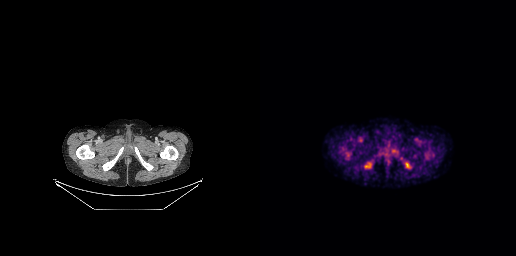
Coordinates are pixels of the whole 516×256 image, on the PET (right) panel. Small PSMA-avid focus (2 to 4 PET voxels across) near (center x, center y): (365, 165).